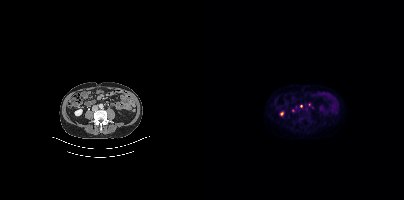
Coordinates are pixels of the whole 404×200 image, on the PET (right) panel. (showing 1 of 2 foci) Small PSMA-avid focus (2 to 4 PET voxels across) near (center x, center y): (301, 106).